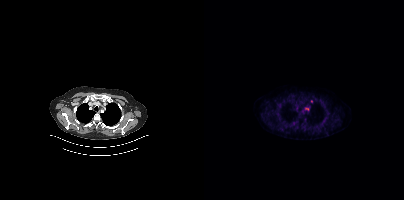
- Paired axial CT (left) and PSMA PET (right), 18F-PSMA tracer
- slice position z = -450 mm
Findings: Coordinates are pixels of the whole 404×200 image, on the PET (right) panel. Small PSMA-avid focus (2 to 4 PET voxels across) near (center x, center y): (307, 108).